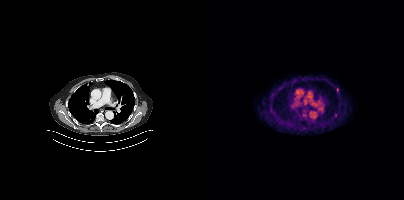
{"modality":"PSMA PET/CT","view":"axial","tracer":"18F-PSMA","image_size":[404,200],"boxes_on":"pet_panel","coord_format":"x0,y0,x1,y1","lesion_bboxes":[],"small_foci_centers":[[337,89],[335,115]]}